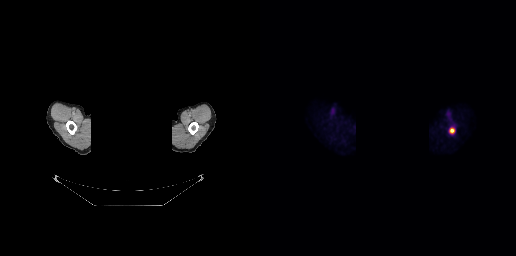
Findings: Coordinates are pixels of the whole 516×256 image, on the PET (right) panel. PSMA-avid tumor lesion bounding box (x0, y0)-(x1, y1): (450, 128)-(454, 133).
Technique: Paired axial CT (left) and PSMA PET (right), [18F]PSMA-1007 tracer. acquired on GE Discovery 690. PET matrix 256×256, 2.7 mm in-plane voxel size.
Note: An anonymization step blacked out a rectangle over the head in this scan.